Privacy masking over the head, with the pixels inside a rectangle set to black.
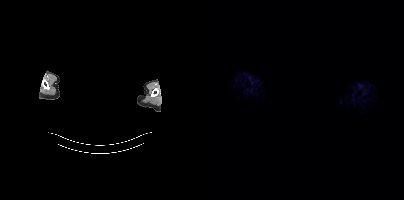
No PSMA-avid tumor lesions on this slice.